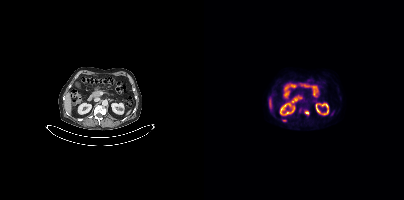
Coordinates are pixels of the whole 404×200 image, on the PET (right) panel. PSMA-avid tumor lesion bounding boxes (x1, y1, x2, y2): x1=305 y1=111 x2=308 y2=115; x1=282 y1=119 x2=286 y2=121.